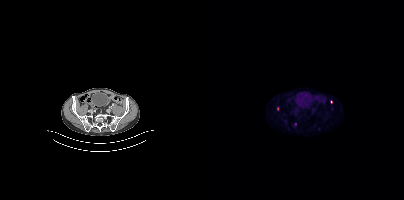
Only PSMA-avid lesion pieces thinner than 2 PET voxels on this slice (not listed).